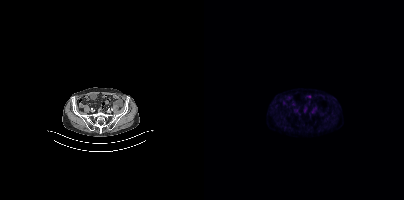
Two-panel axial: CT | PSMA PET, 18F tracer. Acquired on Siemens Biograph mCT Flow 20. Slice position z = -878 mm. PET matrix 200×200, 4.1 mm in-plane voxel size. No PSMA-avid tumor lesions on this slice.